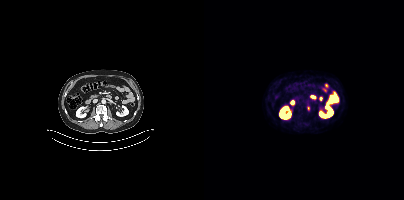
Coordinates are pixels of the whole 404×200 image, on the PET (right) panel. Small PSMA-avid focus (2 to 4 PET voxels across) near (center x, center y): (308, 108).